Two-panel axial: CT | PSMA PET, 18F-PSMA tracer. Slice position z = 1042 mm.
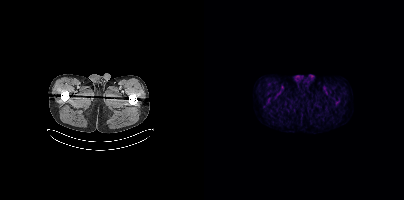
No PSMA-avid tumor lesions on this slice.